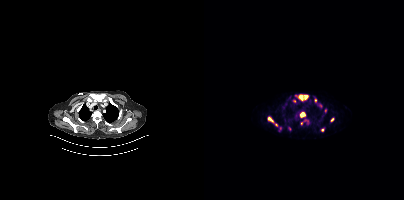
Coordinates are pixels of the whole 404×200 image, on the PET (right) panel. (showing 14 of 15 foci) PSMA-avid tumor lesion bounding boxes (x1, y1, x2, y2): x1=295 y1=94 x2=308 y2=99 | x1=317 y1=103 x2=322 y2=108 | x1=300 y1=112 x2=304 y2=117 | x1=268 y1=117 x2=272 y2=121 | x1=314 y1=98 x2=316 y2=102. Small PSMA-avid foci (2 to 4 PET voxels across) near (center x, center y): (296, 116) | (322, 130) | (294, 101) | (332, 119) | (305, 120) | (301, 123) | (289, 128) | (276, 124) | (325, 110).